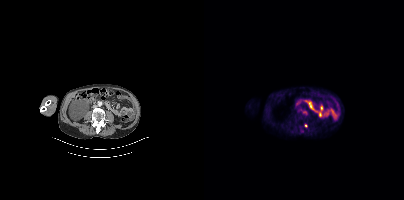
Paired axial CT (left) and PSMA PET (right), 18F-PSMA tracer. Slice 167 of 411. PET matrix 200×200, 4.1 mm in-plane voxel size. Coordinates are pixels of the whole 404×200 image, on the PET (right) panel. Small PSMA-avid foci (2 to 4 PET voxels across) near (center x, center y): (299, 110) (306, 125) (304, 112).